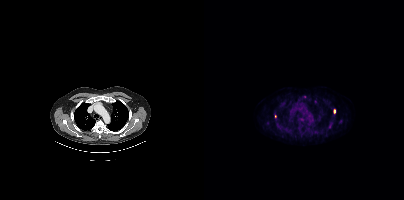
Findings: Coordinates are pixels of the whole 404×200 image, on the PET (right) panel. PSMA-avid tumor lesion bounding box (x0,y0,x1,y1): [334,109,335,113]. Small PSMA-avid focus (2 to 4 PET voxels across) near (center x, center y): (275, 116).
Technique: Paired axial CT (left) and PSMA PET (right), [18F]PSMA-1007 tracer. acquired on Siemens Biograph mCT Flow 20. PET matrix 200×200, 4.1 mm in-plane voxel size.